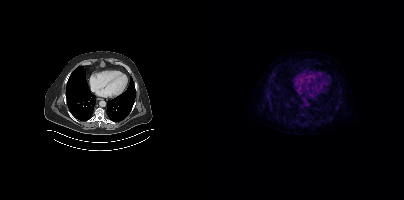
This slice has no annotated PSMA-avid lesion.